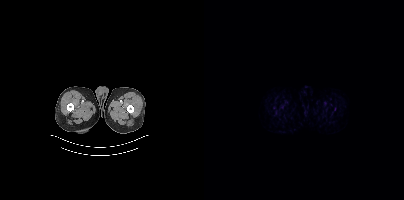
Findings: No tumor lesions annotated on this slice.
- Two-panel axial: CT | PSMA PET, [18F]PSMA-1007 tracer
- slice position z = -1719 mm